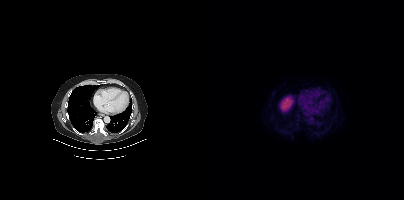
Negative for PSMA-avid disease on this slice.